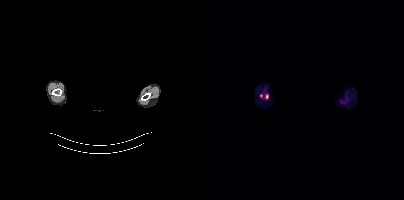
A rectangular block over the head has been blanked out for de-identification. Left: CT. Right: PSMA PET, same axial level, 18F-PSMA tracer. PET matrix 200×200, 4.1 mm in-plane voxel size. Negative for PSMA-avid disease on this slice.